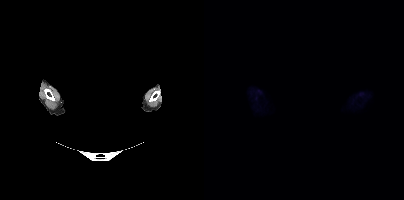
No PSMA-avid tumor lesions on this slice.
A rectangle over the head was blacked out to remove identifiable facial features.